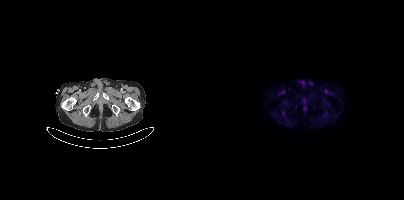
- Paired axial CT (left) and PSMA PET (right), [18F]PSMA-1007 tracer
- PET matrix 200×200, 4.1 mm in-plane voxel size
Findings: This slice has no annotated PSMA-avid lesion.